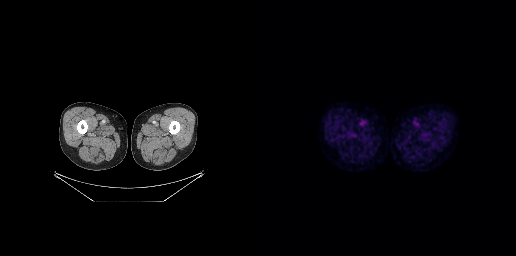
{"modality":"PSMA PET/CT","view":"axial","tracer":"18F-PSMA","image_size":[516,256],"boxes_on":"pet_panel","coord_format":"x0,y0,x1,y1","psma_avid_lesions":false}